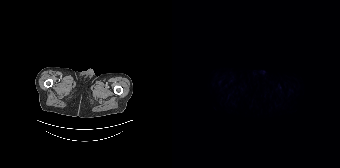
No tumor lesions annotated on this slice.